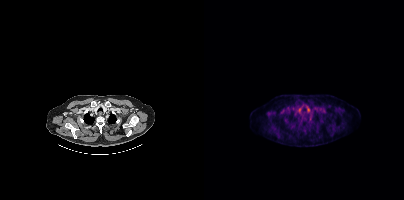
Findings: Coordinates are pixels of the whole 404×200 image, on the PET (right) panel. Small PSMA-avid focus (2 to 4 PET voxels across) near (center x, center y): (310, 118).
Technique: Paired axial CT (left) and PSMA PET (right), [18F]PSMA-1007 tracer. slice position z = -862 mm.